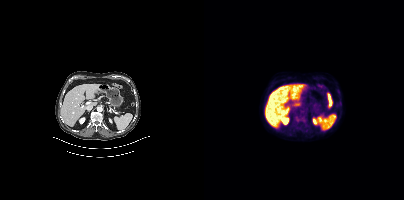
- Left: CT. Right: PSMA PET, same axial level, [18F]PSMA-1007 tracer
Findings: Coordinates are pixels of the whole 404×200 image, on the PET (right) panel. Small PSMA-avid focus (2 to 4 PET voxels across) near (center x, center y): (296, 120).